modality: PSMA PET/CT | tracer: 18F | view: axial
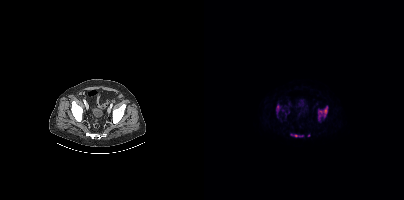
Coordinates are pixels of the whole 404×200 image, on the PET (right) panel. (showing 4 of 7 foci) PSMA-avid tumor lesion bounding boxes (x1, y1, x2, y2): x1=318 y1=106 x2=327 y2=120; x1=290 y1=133 x2=303 y2=137; x1=276 y1=104 x2=280 y2=114. Small PSMA-avid focus (2 to 4 PET voxels across) near (center x, center y): (308, 135).